modality: PSMA PET/CT | tracer: 18F-PSMA | view: axial | PET matrix: 200×200 | redaction: head region blanked (face removed)
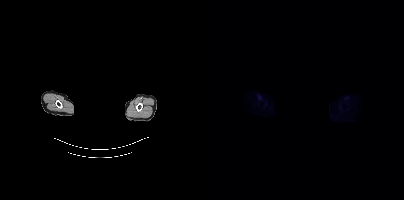
No PSMA-avid tumor lesions on this slice.